modality: PSMA PET/CT | tracer: [18F]PSMA-1007 | view: axial
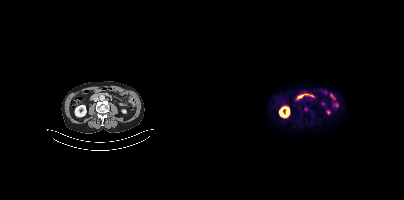
Coordinates are pixels of the whole 404×200 image, on the PET (right) panel. Small PSMA-avid focus (2 to 4 PET voxels across) near (center x, center y): (305, 108).